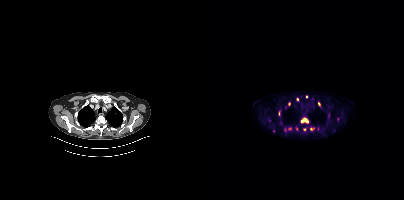
Paired axial CT (left) and PSMA PET (right), [18F]PSMA-1007 tracer. Acquired on Siemens Biograph mCT Flow 20. Slice 326 of 413.
Coordinates are pixels of the whole 404×200 image, on the PET (right) panel. PSMA-avid tumor lesion bounding boxes (partial; 3 more foci not listed):
| # | x0 | y0 | x1 | y1 |
|---|---|---|---|---|
| 1 | 300 | 117 | 308 | 123 |
| 2 | 310 | 128 | 314 | 130 |
Small PSMA-avid foci (2 to 4 PET voxels across) near (center x, center y): (319, 103); (304, 129); (284, 129); (289, 104); (296, 128); (306, 96).